modality: PSMA PET/CT | tracer: 68Ga | view: axial | PET matrix: 168×168
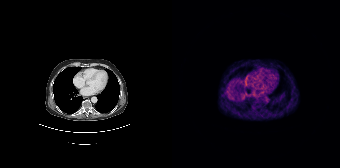
Negative for PSMA-avid disease on this slice.